- Left: CT. Right: PSMA PET, same axial level, 68Ga-PSMA tracer
- acquired on Siemens Biograph 64-4R TruePoint
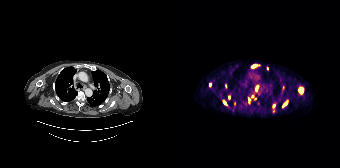
Findings: Coordinates are pixels of the whole 340×168 image, on the PET (right) panel. (showing 11 of 14 foci) PSMA-avid tumor lesion bounding boxes (x1, y1, x2, y2): x1=299 y1=88 x2=303 y2=93 / x1=251 y1=64 x2=256 y2=67 / x1=255 y1=86 x2=258 y2=91 / x1=283 y1=102 x2=287 y2=106 / x1=225 y1=84 x2=226 y2=88. Small PSMA-avid foci (2 to 4 PET voxels across) near (center x, center y): (224, 102) / (274, 105) / (267, 68) / (228, 97) / (248, 99) / (209, 84).